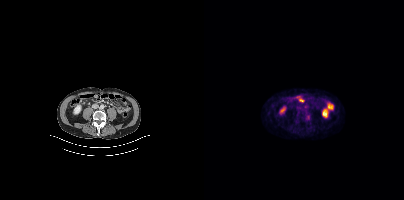
Coordinates are pixels of the whole 404×200 image, on the PET (right) panel. Small PSMA-avid focus (2 to 4 PET voxels across) near (center x, center y): (308, 116).